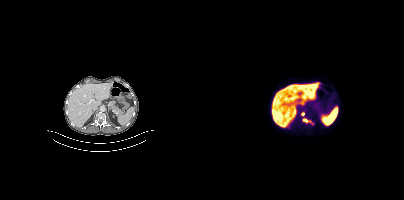
{"modality":"PSMA PET/CT","view":"axial","tracer":"[18F]PSMA-1007","image_size":[404,200],"boxes_on":"pet_panel","coord_format":"x0,y0,x1,y1","partial":true,"lesion_bboxes":[[303,118,307,122]],"small_foci_centers":[[302,114],[310,121]]}